- Two-panel axial: CT | PSMA PET, 18F-PSMA tracer
- PET matrix 200×200, 4.1 mm in-plane voxel size
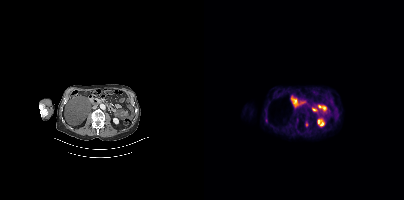
Findings: Coordinates are pixels of the whole 404×200 image, on the PET (right) panel. (showing 1 of 2 foci) Small PSMA-avid focus (2 to 4 PET voxels across) near (center x, center y): (306, 124).